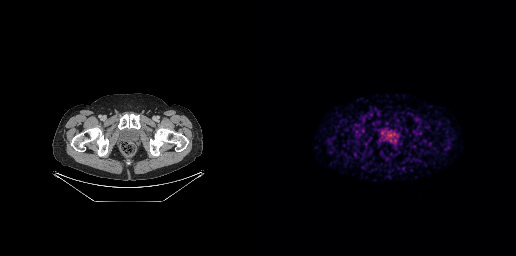
Coordinates are pixels of the whole 516×256 image, on the PET (right) panel. PSMA-avid tumor lesion bounding box (x0, y0)-(x1, y1): (389, 140)-(395, 144).